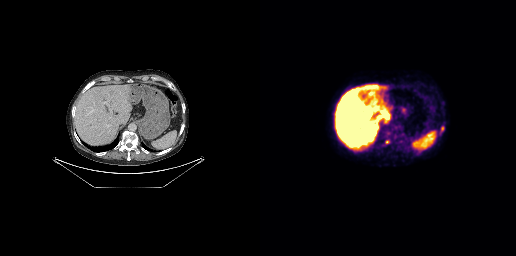
Coordinates are pixels of the whole 516×256 image, on the PET (right) panel. PSMA-avid tumor lesion bounding boxes (x1, y1, x2, y2): x1=440 y1=126 x2=444 y2=133 / x1=385 y1=140 x2=389 y2=143.